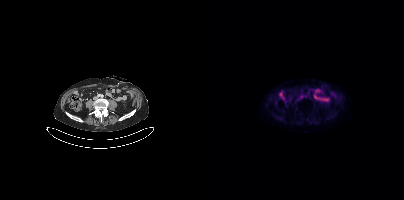
- Two-panel axial: CT | PSMA PET, [18F]PSMA-1007 tracer
- slice position z = -1538 mm
Findings: Negative for PSMA-avid disease on this slice.